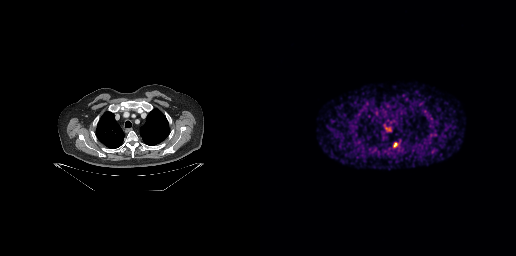
Paired axial CT (left) and PSMA PET (right), 68Ga tracer. Acquired on GE Discovery 690. Slice position z = -426 mm. PET matrix 256×256, 2.7 mm in-plane voxel size. Coordinates are pixels of the whole 516×256 image, on the PET (right) panel. Small PSMA-avid focus (2 to 4 PET voxels across) near (center x, center y): (395, 144).